Technique: Left: CT. Right: PSMA PET, same axial level, 18F-PSMA tracer. acquired on Siemens Biograph mCT Flow 20. slice position z = -618 mm. PET matrix 200×200, 4.1 mm in-plane voxel size.
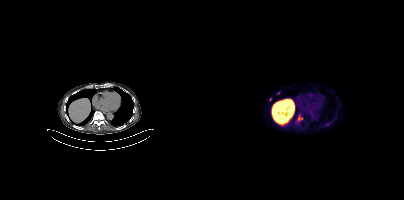
Findings: Coordinates are pixels of the whole 404×200 image, on the PET (right) panel. (showing 2 of 4 foci) PSMA-avid tumor lesion bounding box (x1, y1, x2, y2): x1=298 y1=115 x2=302 y2=120. Small PSMA-avid focus (2 to 4 PET voxels across) near (center x, center y): (278, 93).